- Left: CT. Right: PSMA PET, same axial level, [68Ga]Ga-PSMA-11 tracer
- PET matrix 256×256, 2.7 mm in-plane voxel size
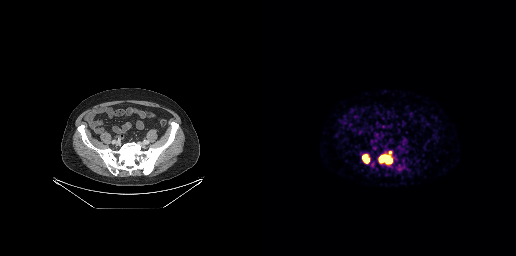
Findings: Coordinates are pixels of the whole 516×256 image, on the PET (right) panel. PSMA-avid tumor lesion bounding boxes (x0,y0,x1,y1): [379,154,392,164]; [363,155,369,162]. Small PSMA-avid focus (2 to 4 PET voxels across) near (center x, center y): (390, 152).